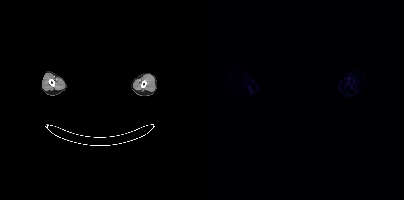
No PSMA-avid tumor lesions on this slice.
redaction: rectangular block over head set to black | modality: PSMA PET/CT | tracer: [18F]PSMA-1007 | view: axial